Head region blanked for anonymization (face removed).
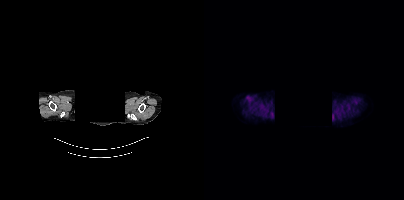
No PSMA-avid tumor lesions on this slice.